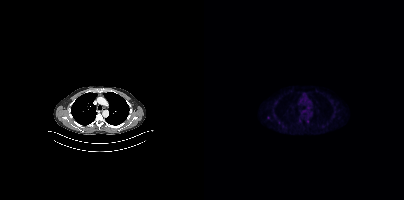
Findings: Only PSMA-avid lesion pieces thinner than 2 PET voxels on this slice (not listed).
- Left: CT. Right: PSMA PET, same axial level, 18F tracer
- acquired on Siemens Biograph mCT Flow 20
- PET matrix 200×200, 4.1 mm in-plane voxel size